- Left: CT. Right: PSMA PET, same axial level, [18F]PSMA-1007 tracer
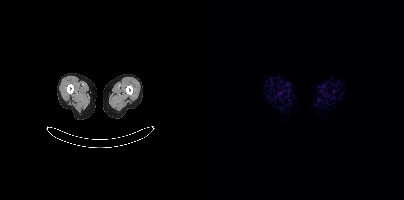
Findings: No tumor lesions annotated on this slice.